- Paired axial CT (left) and PSMA PET (right), [18F]PSMA-1007 tracer
- acquired on Siemens Biograph mCT Flow 20
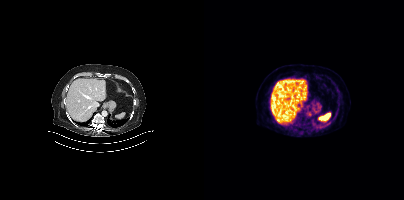
Findings: No tumor lesions annotated on this slice.